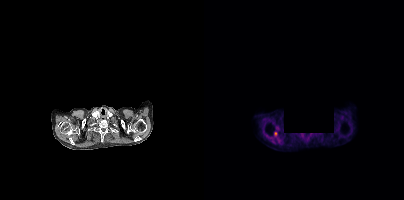
{"modality":"PSMA PET/CT","view":"axial","tracer":"[18F]PSMA-1007","image_size":[404,200],"boxes_on":"pet_panel","coord_format":"x0,y0,x1,y1","lesion_bboxes":[],"small_foci_centers":[[275,133]],"de-identification":"region blacked out before release"}